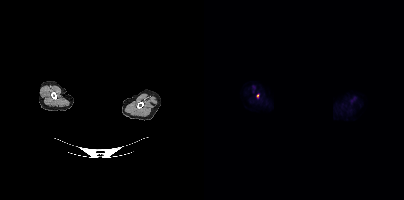
Technique: Two-panel axial: CT | PSMA PET, [18F]PSMA-1007 tracer. slice position z = -192 mm.
Note: A rectangle over the head was blacked out to remove identifiable facial features.
Findings: Coordinates are pixels of the whole 404×200 image, on the PET (right) panel. Small PSMA-avid focus (2 to 4 PET voxels across) near (center x, center y): (257, 95).